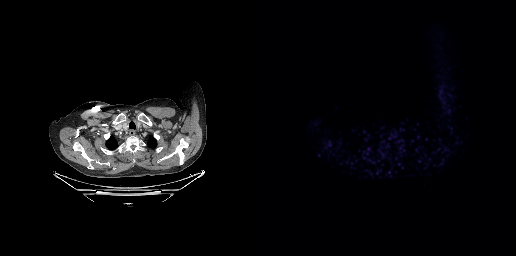
No tumor lesions annotated on this slice.